- Two-panel axial: CT | PSMA PET, 18F-PSMA tracer
- acquired on Siemens Biograph mCT Flow 20
- slice 90 of 409
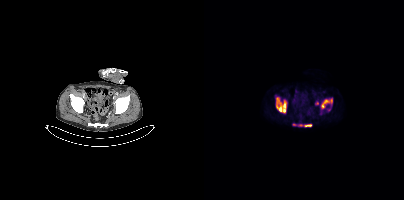
Findings: Coordinates are pixels of the whole 404×200 image, on the PET (right) panel. (showing 5 of 6 foci) PSMA-avid tumor lesion bounding boxes (x0,y0,x1,y1): [275,96,287,113]; [321,98,332,108]; [298,124,311,127]. Small PSMA-avid foci (2 to 4 PET voxels across) near (center x, center y): (317, 103); (294, 124).